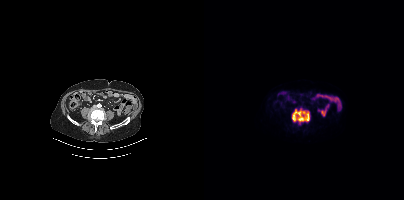
Coordinates are pixels of the whole 404×200 image, on the PET (right) panel. PSMA-avid tumor lesion bounding box (x0,y0,x1,y1): [291,108,310,124].